- Paired axial CT (left) and PSMA PET (right), 18F-PSMA tracer
- slice position z = -943 mm
- PET matrix 200×200, 4.1 mm in-plane voxel size
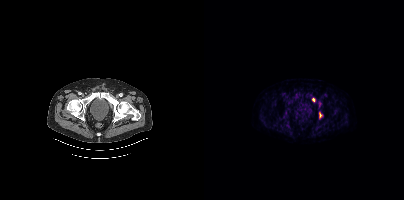
Findings: Coordinates are pixels of the whole 404×200 image, on the PET (right) panel. PSMA-avid tumor lesion bounding box (x1, y1, x2, y2): x1=319 y1=112 x2=322 y2=118. Small PSMA-avid focus (2 to 4 PET voxels across) near (center x, center y): (313, 99).